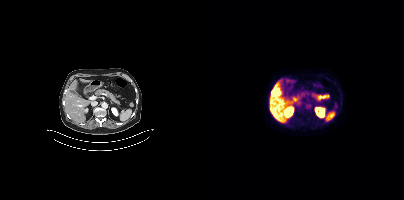
This slice has no annotated PSMA-avid lesion.